Two-panel axial: CT | PSMA PET, 18F-PSMA tracer. PET matrix 200×200, 4.1 mm in-plane voxel size.
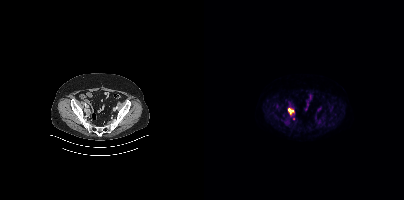
Coordinates are pixels of the whole 404×200 image, on the PET (right) panel. PSMA-avid tumor lesion bounding boxes (partial; 1 more focus not listed):
| # | x0 | y0 | x1 | y1 |
|---|---|---|---|---|
| 1 | 288 | 108 | 294 | 114 |